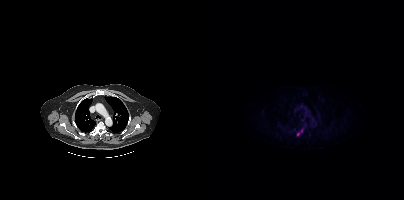
Findings: Coordinates are pixels of the whole 404×200 image, on the PET (right) panel. PSMA-avid tumor lesion bounding box (x1, y1, x2, y2): x1=297 y1=130 x2=302 y2=135.
Technique: Left: CT. Right: PSMA PET, same axial level, 18F-PSMA tracer. acquired on Siemens Biograph mCT Flow 20. PET matrix 200×200, 4.1 mm in-plane voxel size.